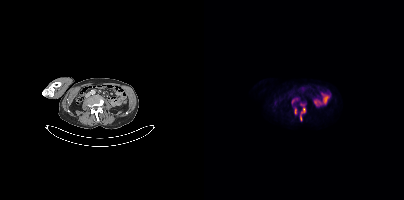
Paired axial CT (left) and PSMA PET (right), 18F tracer. Acquired on Siemens Biograph mCT Flow 20. PET matrix 200×200, 4.1 mm in-plane voxel size. Coordinates are pixels of the whole 404×200 image, on the PET (right) panel. (showing 2 of 3 foci) PSMA-avid tumor lesion bounding boxes (x0, y0)-(x1, y1): (300, 103)-(305, 120) | (294, 108)-(296, 114).